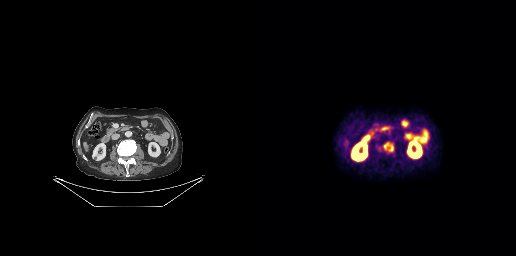
modality: PSMA PET/CT | tracer: 18F-PSMA | view: axial
Coordinates are pixels of the whole 516×256 image, on the PET (right) panel. PSMA-avid tumor lesion bounding box (x0,y0,x1,y1): [383,142,393,152].